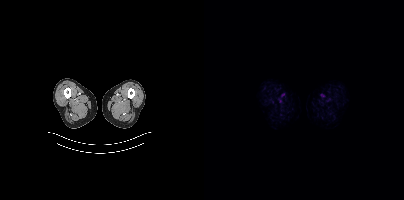
- Left: CT. Right: PSMA PET, same axial level, 18F-PSMA tracer
- acquired on Siemens Biograph mCT Flow 20
- PET matrix 200×200, 4.1 mm in-plane voxel size
Findings: No tumor lesions annotated on this slice.